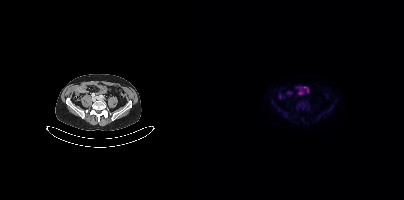
Negative for PSMA-avid disease on this slice. Two-panel axial: CT | PSMA PET, 18F tracer. Slice position z = -816 mm.